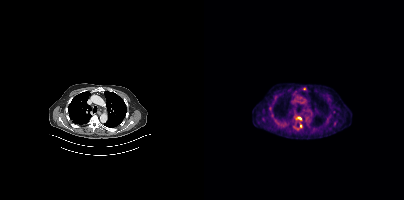
- Left: CT. Right: PSMA PET, same axial level, 18F tracer
Findings: Coordinates are pixels of the whole 404×200 image, on the PET (right) panel. Small PSMA-avid foci (2 to 4 PET voxels across) near (center x, center y): (299, 118); (304, 88); (300, 125).